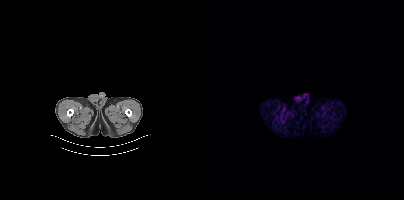
{"modality":"PSMA PET/CT","view":"axial","tracer":"[18F]PSMA-1007","image_size":[404,200],"boxes_on":"pet_panel","coord_format":"x0,y0,x1,y1","psma_avid_lesions":false}